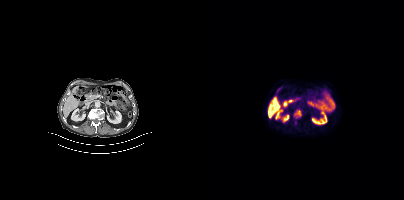
Two-panel axial: CT | PSMA PET, 18F-PSMA tracer. Slice position z = -694 mm. Coordinates are pixels of the whole 404×200 image, on the PET (right) panel. (showing 1 of 2 foci) PSMA-avid tumor lesion bounding box (x0,y0,x1,y1): [294,110,301,118].